modality: PSMA PET/CT | tracer: 18F-PSMA | view: axial
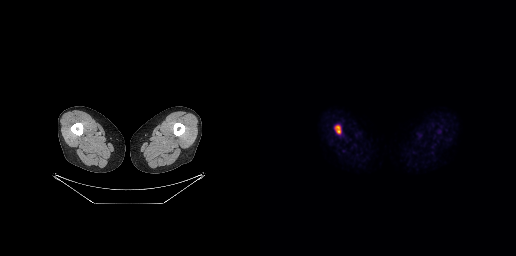
Coordinates are pixels of the whole 516×256 image, on the PET (right) panel. PSMA-avid tumor lesion bounding box (x1, y1, x2, y2): x1=335 y1=125 x2=340 y2=133.